Paired axial CT (left) and PSMA PET (right), 18F-PSMA tracer. PET matrix 256×256, 2.7 mm in-plane voxel size.
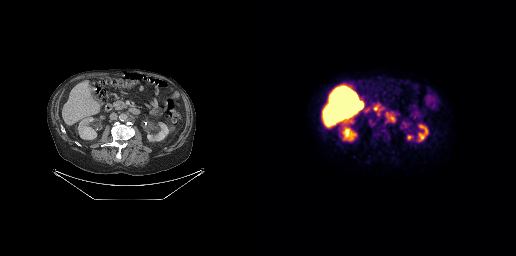
Coordinates are pixels of the whole 516×256 image, on the PET (right) panel. PSMA-avid tumor lesion bounding box (x0, y0)-(x1, y1): (386, 112)-(395, 122).